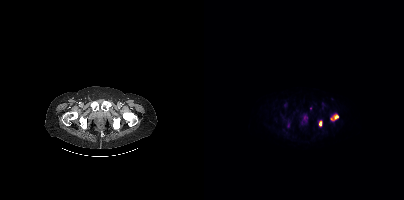
Paired axial CT (left) and PSMA PET (right), 18F-PSMA tracer. Slice 56 of 389.
Coordinates are pixels of the whole 404×200 image, on the PET (right) panel. PSMA-avid tumor lesion bounding boxes:
| # | x0 | y0 | x1 | y1 |
|---|---|---|---|---|
| 1 | 331 | 114 | 338 | 120 |
| 2 | 319 | 121 | 322 | 126 |